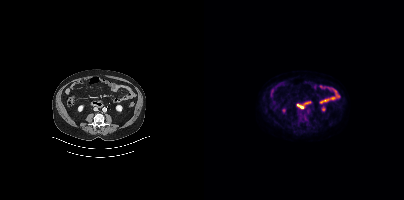
This slice has no annotated PSMA-avid lesion.